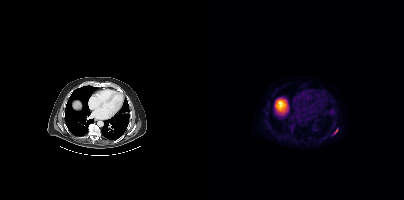
modality: PSMA PET/CT | tracer: 18F | view: axial | PET matrix: 200×200
Coordinates are pixels of the whole 404×200 image, on the PET (right) panel. PSMA-avid tumor lesion bounding box (x0, y0)-(x1, y1): (334, 129)-(337, 134).